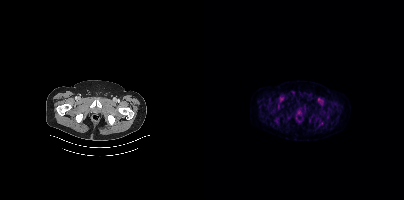
Findings: This slice has no annotated PSMA-avid lesion.
Technique: Left: CT. Right: PSMA PET, same axial level, 18F tracer. slice 35 of 397. PET matrix 200×200, 4.1 mm in-plane voxel size.